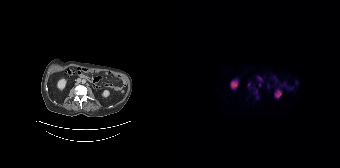
Coordinates are pixels of the whole 340×168 image, on the PET (right) panel. PSMA-avid tumor lesion bounding boxes (x0, y0)-(x1, y1): (254, 88)-(259, 99) | (248, 82)-(253, 89) | (259, 82)-(261, 87).